- Paired axial CT (left) and PSMA PET (right), 18F tracer
- slice position z = -806 mm
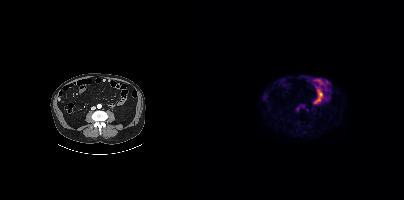
Findings: Only PSMA-avid lesion pieces thinner than 2 PET voxels on this slice (not listed).